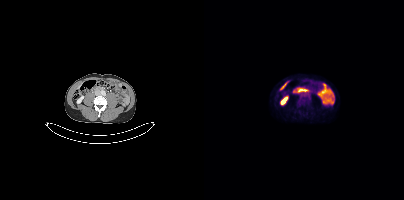
{"modality":"PSMA PET/CT","view":"axial","tracer":"18F","image_size":[404,200],"boxes_on":"pet_panel","coord_format":"x0,y0,x1,y1","psma_avid_lesions":false}